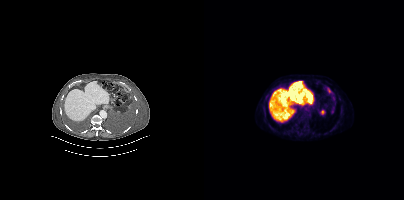
Left: CT. Right: PSMA PET, same axial level, [18F]PSMA-1007 tracer. Coordinates are pixels of the whole 404×200 image, on the PET (right) panel. (showing 2 of 3 foci) PSMA-avid tumor lesion bounding box (x1, y1, x2, y2): x1=327 y1=87 x2=330 y2=92. Small PSMA-avid focus (2 to 4 PET voxels across) near (center x, center y): (332, 111).